Paired axial CT (left) and PSMA PET (right), [18F]PSMA-1007 tracer. PET matrix 200×200, 4.1 mm in-plane voxel size. The face region was removed for patient privacy by blanking a rectangle over the head.
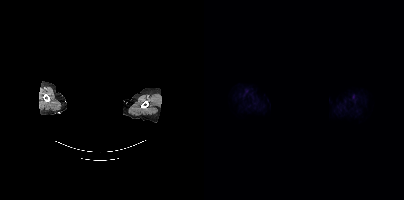
This slice has no annotated PSMA-avid lesion.